Technique: Left: CT. Right: PSMA PET, same axial level, 68Ga-PSMA tracer. slice 218 of 263.
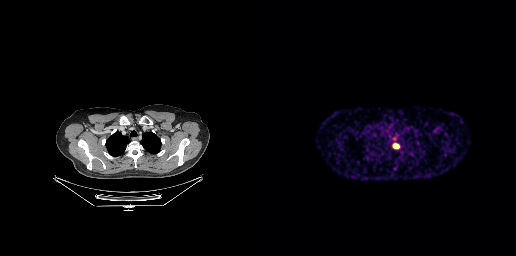
Findings: Coordinates are pixels of the whole 516×256 image, on the PET (right) panel. PSMA-avid tumor lesion bounding box (x1, y1, x2, y2): x1=393 y1=143 x2=399 y2=148.